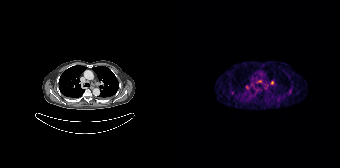
Two-panel axial: CT | PSMA PET, 68Ga tracer. Acquired on Siemens Biograph 64-4R TruePoint. Slice 145 of 195. Coordinates are pixels of the whole 340×168 image, on the PET (right) panel. Small PSMA-avid foci (2 to 4 PET voxels across) near (center x, center y): (272, 82) / (247, 87) / (232, 93).